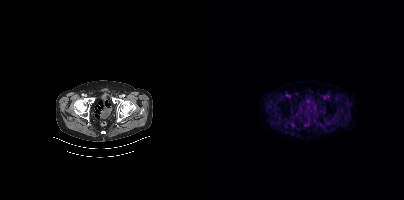
No PSMA-avid tumor lesions on this slice.